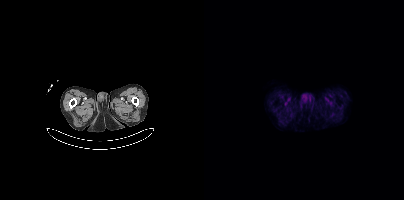
Technique: Two-panel axial: CT | PSMA PET, 18F tracer. PET matrix 200×200, 4.1 mm in-plane voxel size.
Findings: Negative for PSMA-avid disease on this slice.